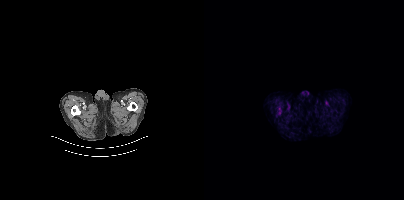
Coordinates are pixels of the whole 404×200 image, on the PET (right) panel. Small PSMA-avid foci (2 to 4 PET voxels across) near (center x, center y): (279, 109); (279, 112).